Two-panel axial: CT | PSMA PET, 18F-PSMA tracer. Slice 321 of 407.
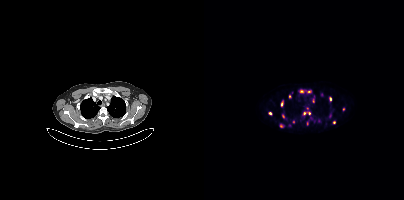
Coordinates are pixels of the whole 404×200 image, on the PET (right) panel. PSMA-avid tumor lesion bounding boxes (partial; 4 more foci not listed):
| # | x0 | y0 | x1 | y1 |
|---|---|---|---|---|
| 1 | 307 | 90 | 311 | 92 |
Small PSMA-avid foci (2 to 4 PET voxels across) near (center x, center y): (281, 125); (301, 91); (330, 115); (304, 113); (330, 99); (343, 109); (283, 116); (289, 96); (281, 104); (270, 113); (334, 122); (313, 100); (309, 113); (307, 108).